Two-panel axial: CT | PSMA PET, 18F-PSMA tracer. Acquired on Siemens Biograph mCT Flow 20.
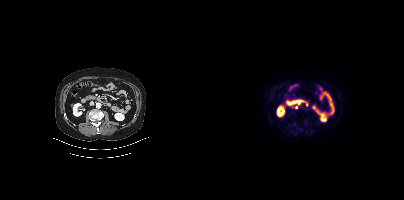
Coordinates are pixels of the whole 404×200 image, on the PET (right) panel. (showing 1 of 2 foci) Small PSMA-avid focus (2 to 4 PET voxels across) near (center x, center y): (306, 104).